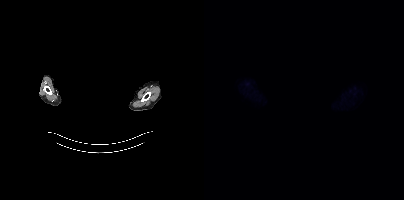
{"image_size":[404,200],"boxes_on":"pet_panel","coord_format":"x0,y0,x1,y1","psma_avid_lesions":false,"de-identification":"rectangular block over head set to black","modality":"PSMA PET/CT","view":"axial","tracer":"[18F]PSMA-1007"}